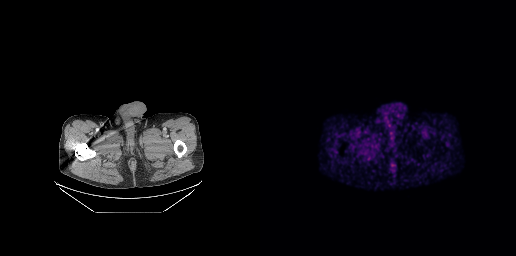
modality: PSMA PET/CT | tracer: [68Ga]Ga-PSMA-11 | view: axial
No tumor lesions annotated on this slice.